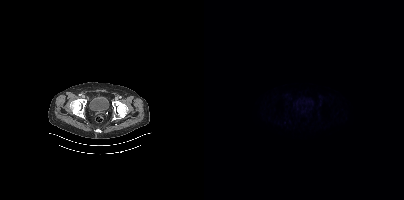
Negative for PSMA-avid disease on this slice.
modality: PSMA PET/CT | tracer: 18F-PSMA | view: axial | PET matrix: 200×200